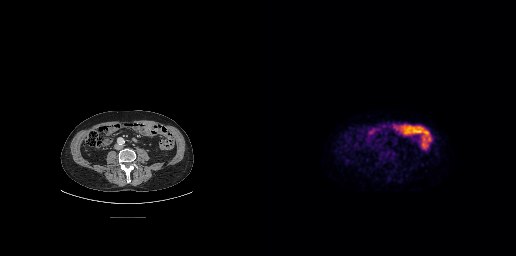
Technique: Left: CT. Right: PSMA PET, same axial level, 18F-PSMA tracer. acquired on GE Discovery 690. PET matrix 256×256, 2.7 mm in-plane voxel size.
Findings: Negative for PSMA-avid disease on this slice.